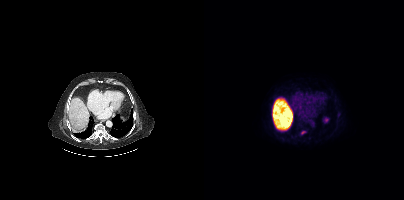
{"image_size":[404,200],"boxes_on":"pet_panel","coord_format":"x0,y0,x1,y1","lesion_bboxes":[],"small_foci_centers":[[303,132]],"modality":"PSMA PET/CT","view":"axial","tracer":"18F-PSMA"}